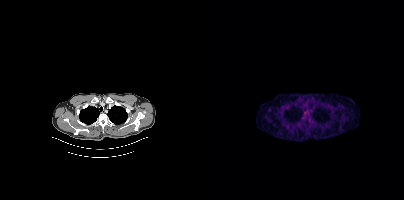
- Two-panel axial: CT | PSMA PET, 18F-PSMA tracer
- PET matrix 200×200, 4.1 mm in-plane voxel size
Findings: No tumor lesions annotated on this slice.